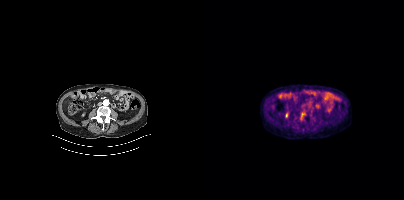
modality: PSMA PET/CT | tracer: 18F-PSMA | view: axial | PET matrix: 200×200
Negative for PSMA-avid disease on this slice.